modality: PSMA PET/CT | tracer: [68Ga]Ga-PSMA-11 | view: axial | deidentification: face masked with black rectangle
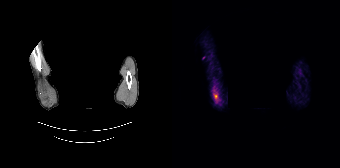
This slice has no annotated PSMA-avid lesion.